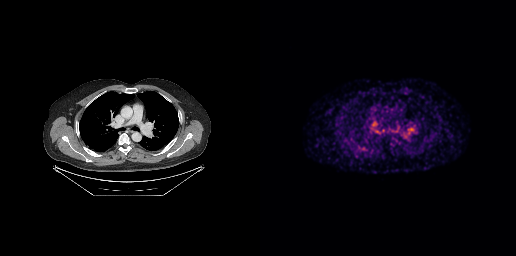
{"image_size":[516,256],"boxes_on":"pet_panel","coord_format":"x0,y0,x1,y1","psma_avid_lesions":false,"modality":"PSMA PET/CT","view":"axial","tracer":"[68Ga]Ga-PSMA-11"}